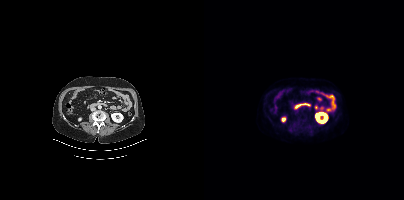
This slice has no annotated PSMA-avid lesion.